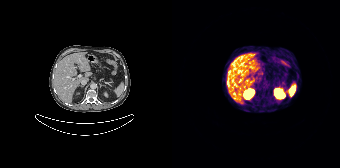
modality: PSMA PET/CT | tracer: 68Ga | view: axial
No tumor lesions annotated on this slice.